modality: PSMA PET/CT | tracer: 18F-PSMA | view: axial | PET matrix: 168×168 | redaction: head region blanked (face removed)
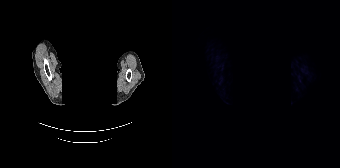
No PSMA-avid tumor lesions on this slice.